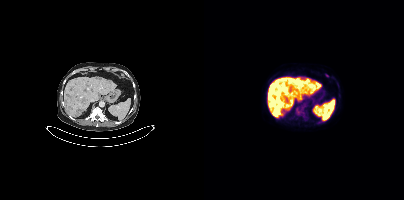
Coordinates are pixels of the whole 404×200 image, on the PET (right) panel. PSMA-avid tumor lesion bounding boxes (x1, y1, x2, y2): x1=272 y1=107 x2=279 y2=116 | x1=296 y1=107 x2=300 y2=113. Small PSMA-avid foci (2 to 4 PET voxels across) near (center x, center y): (272, 100) | (270, 91) | (327, 75).